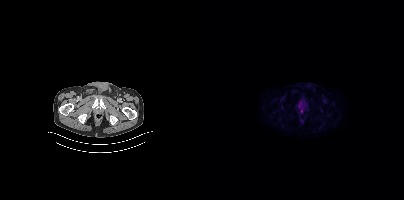
Paired axial CT (left) and PSMA PET (right), 18F tracer. Acquired on Siemens Biograph mCT Flow 20. PET matrix 200×200, 4.1 mm in-plane voxel size. This slice has no annotated PSMA-avid lesion.